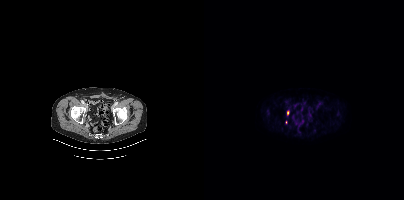
{"modality":"PSMA PET/CT","view":"axial","tracer":"18F","image_size":[404,200],"boxes_on":"pet_panel","coord_format":"x0,y0,x1,y1","partial":true,"lesion_bboxes":[],"small_foci_centers":[[287,112]]}